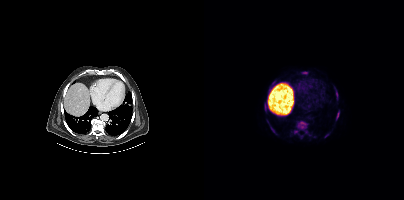
Left: CT. Right: PSMA PET, same axial level, 18F tracer. Slice 261 of 423. PET matrix 200×200, 4.1 mm in-plane voxel size. Coordinates are pixels of the whole 404×200 image, on the PET (right) panel. (showing 7 of 9 foci) PSMA-avid tumor lesion bounding boxes (x0,y0,x1,y1): [297,121,307,129]; [270,126,276,134]; [336,112,339,120]; [336,92,337,96]. Small PSMA-avid foci (2 to 4 PET voxels across) near (center x, center y): (295, 132); (326, 135); (267, 121).